Paired axial CT (left) and PSMA PET (right), 68Ga tracer. Acquired on GE Discovery 690. PET matrix 256×256, 2.7 mm in-plane voxel size.
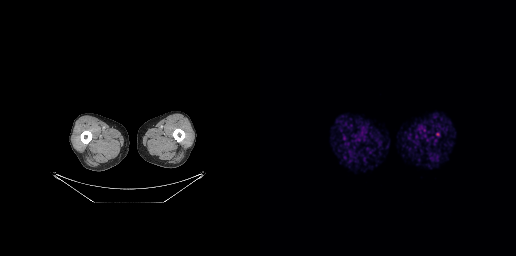
Coordinates are pixels of the whole 516×256 image, on the PET (right) panel. (showing 1 of 2 foci) Small PSMA-avid focus (2 to 4 PET voxels across) near (center x, center y): (344, 138).